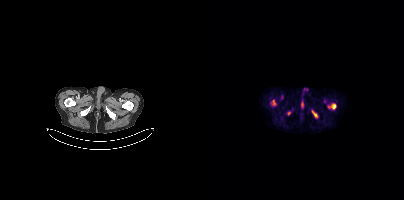
Coordinates are pixels of the whole 404×200 image, on the PET (right) panel. PSMA-avid tumor lesion bounding boxes (x0, y0)-(x1, y1): (331, 104)-(336, 109) / (271, 100)-(276, 105) / (312, 111)-(317, 117). Small PSMA-avid foci (2 to 4 PET voxels across) near (center x, center y): (289, 113) / (328, 106).
modality: PSMA PET/CT | tracer: [18F]PSMA-1007 | view: axial | PET matrix: 200×200